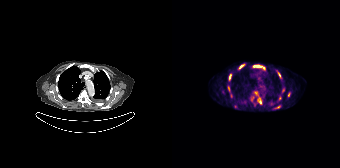
Two-panel axial: CT | PSMA PET, 68Ga tracer. Acquired on Siemens Biograph 64-4R TruePoint.
Coordinates are pixels of the whole 340×168 image, on the PET (right) panel. PSMA-avid tumor lesion bounding boxes (partial; 2 more foci not listed):
| # | x0 | y0 | x1 | y1 |
|---|---|---|---|---|
| 1 | 253 | 64 | 265 | 69 |
| 2 | 277 | 70 | 281 | 78 |
| 3 | 274 | 105 | 280 | 108 |
| 4 | 258 | 98 | 261 | 103 |
| 5 | 239 | 64 | 244 | 68 |
| 6 | 229 | 74 | 231 | 80 |
| 7 | 228 | 86 | 229 | 91 |
Small PSMA-avid foci (2 to 4 PET voxels across) near (center x, center y): (289, 94); (283, 90); (280, 98); (254, 105); (255, 92).